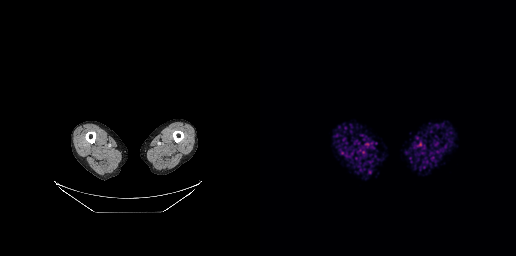
modality: PSMA PET/CT | tracer: 68Ga-PSMA | view: axial | PET matrix: 256×256
No tumor lesions annotated on this slice.